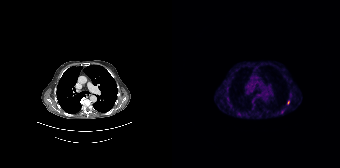
Coordinates are pixels of the whole 340×168 image, on the PET (right) panel. Small PSMA-avid foci (2 to 4 PET voxels across) near (center x, center y): (282, 111) | (227, 88) | (288, 102) | (237, 112).